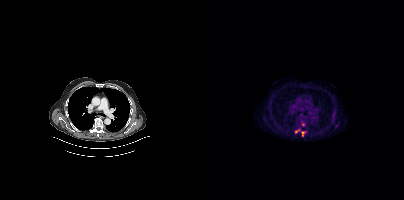
modality: PSMA PET/CT | tracer: 18F | view: axial | PET matrix: 200×200
Coordinates are pixels of the whole 404×200 image, on the PET (right) panel. (showing 2 of 4 foci) PSMA-avid tumor lesion bounding box (x0,y0,x1,y1): [295,129,299,132]. Small PSMA-avid focus (2 to 4 PET voxels across) near (center x, center y): (302, 132).